Technique: Left: CT. Right: PSMA PET, same axial level, [18F]PSMA-1007 tracer. PET matrix 200×200, 4.1 mm in-plane voxel size.
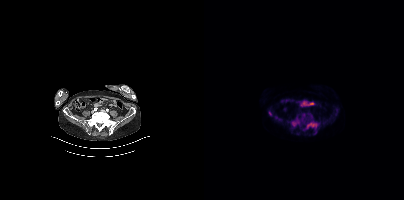
Findings: Coordinates are pixels of the whole 404×200 image, on the PET (right) panel. (showing 3 of 5 foci) PSMA-avid tumor lesion bounding boxes (x0,y0,x1,y1): [306,122,318,129] [291,120,298,127]. Small PSMA-avid focus (2 to 4 PET voxels across) near (center x, center y): (301, 116).